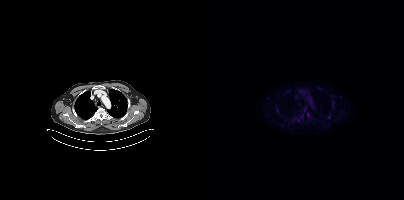
Coordinates are pixels of the whole 404×200 image, on the PET (right) panel. (showing 3 of 4 foci) Small PSMA-avid foci (2 to 4 PET voxels across) near (center x, center y): (298, 120) | (328, 117) | (307, 114).